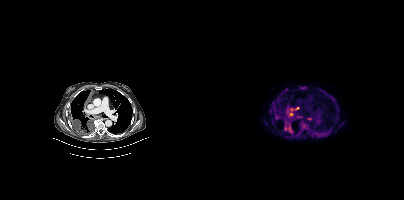
Coordinates are pixels of the whole 404×200 image, on the PET (right) panel. PSMA-avid tumor lesion bounding boxes:
| # | x0 | y0 | x1 | y1 |
|---|---|---|---|---|
| 1 | 284 | 124 | 293 | 133 |
| 2 | 300 | 86 | 306 | 89 |
| 3 | 289 | 113 | 293 | 115 |
| 4 | 291 | 108 | 295 | 110 |
Small PSMA-avid foci (2 to 4 PET voxels across) near (center x, center y): (297, 107); (309, 118).
Two-panel axial: CT | PSMA PET, 18F tracer. Slice position z = -1112 mm.